Left: CT. Right: PSMA PET, same axial level, 68Ga tracer. Acquired on Siemens Biograph mCT Flow 20. Slice 439 of 444. PET matrix 200×200, 4.1 mm in-plane voxel size. Facial anatomy redacted by setting a rectangular region of the head to black.
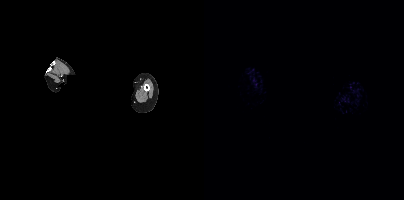
This slice has no annotated PSMA-avid lesion.